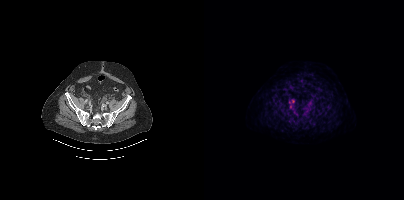
Coordinates are pixels of the whole 404×200 image, on the PET (right) panel. PSMA-avid tumor lesion bounding box (x0,y0,x1,y1): [289,99,295,108]. Two-panel axial: CT | PSMA PET, [18F]PSMA-1007 tracer. PET matrix 200×200, 4.1 mm in-plane voxel size.